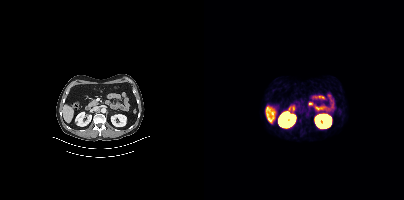
Two-panel axial: CT | PSMA PET, [68Ga]Ga-PSMA-11 tracer. Acquired on Siemens Biograph mCT Flow 20. Slice position z = -1230 mm. Only PSMA-avid lesion pieces thinner than 2 PET voxels on this slice (not listed).